redaction: face masked with black rectangle | modality: PSMA PET/CT | tracer: [18F]PSMA-1007 | view: axial | PET matrix: 200×200
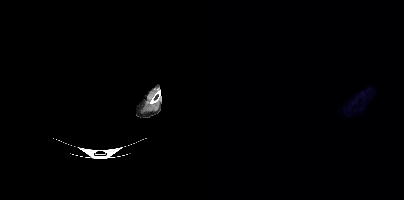
No tumor lesions annotated on this slice.